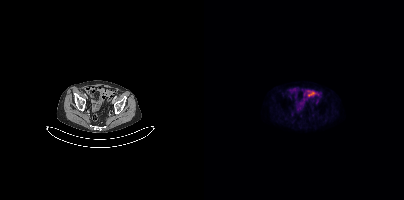
{"modality":"PSMA PET/CT","view":"axial","tracer":"18F","image_size":[404,200],"boxes_on":"pet_panel","coord_format":"x0,y0,x1,y1","psma_avid_lesions":false}